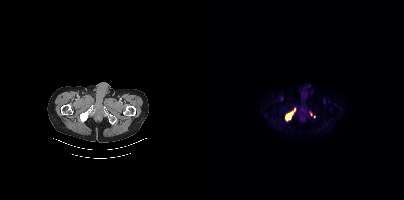
Findings: Coordinates are pixels of the whole 404×200 image, on the PET (right) panel. PSMA-avid tumor lesion bounding box (x1, y1, x2, y2): x1=286 y1=108 x2=295 y2=120. Small PSMA-avid foci (2 to 4 PET voxels across) near (center x, center y): (311, 113) / (314, 116).
- Left: CT. Right: PSMA PET, same axial level, 18F-PSMA tracer
- acquired on Siemens Biograph mCT Flow 20
- PET matrix 200×200, 4.1 mm in-plane voxel size